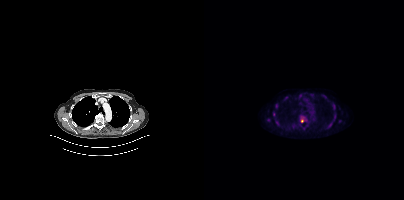
{"modality":"PSMA PET/CT","view":"axial","tracer":"[18F]PSMA-1007","image_size":[404,200],"boxes_on":"pet_panel","coord_format":"x0,y0,x1,y1","lesion_bboxes":[[333,104,334,109]],"small_foci_centers":[[276,105],[274,114],[334,116],[277,122],[268,119],[301,120]]}